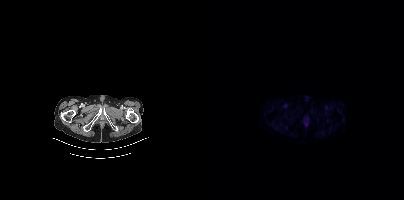
Negative for PSMA-avid disease on this slice.